Left: CT. Right: PSMA PET, same axial level, [68Ga]Ga-PSMA-11 tracer. Slice 252 of 429.
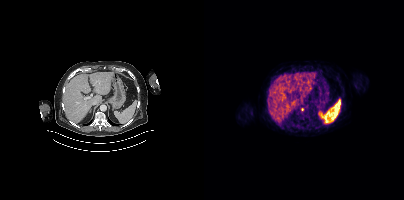
Coordinates are pixels of the whole 404×200 image, on the PET (right) panel. Small PSMA-avid focus (2 to 4 PET voxels across) near (center x, center y): (302, 109).